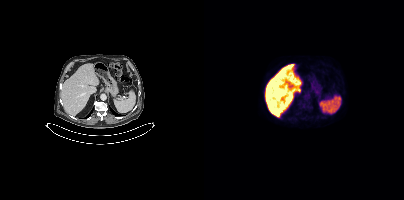
Paired axial CT (left) and PSMA PET (right), [18F]PSMA-1007 tracer. Acquired on Siemens Biograph mCT Flow 20. Slice position z = -603 mm. PET matrix 200×200, 4.1 mm in-plane voxel size. Negative for PSMA-avid disease on this slice.